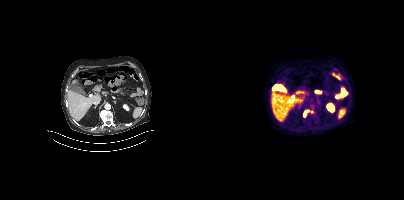
Findings: Coordinates are pixels of the whole 404×200 image, on the PET (right) panel. PSMA-avid tumor lesion bounding box (x1, y1, x2, y2): x1=303 y1=110 x2=309 y2=117. Small PSMA-avid focus (2 to 4 PET voxels across) near (center x, center y): (311, 111).
- Two-panel axial: CT | PSMA PET, 18F-PSMA tracer
- PET matrix 200×200, 4.1 mm in-plane voxel size